Paired axial CT (left) and PSMA PET (right), [18F]PSMA-1007 tracer. Slice 4 of 423. PET matrix 200×200, 4.1 mm in-plane voxel size.
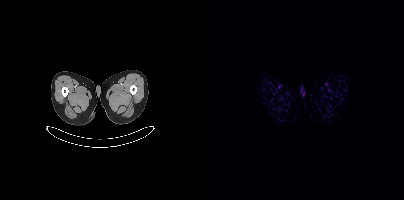
No PSMA-avid tumor lesions on this slice.